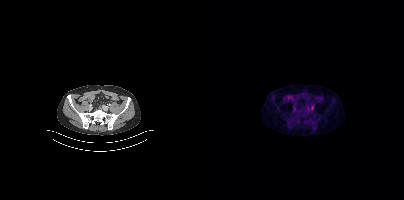
Coordinates are pixels of the whole 404×200 image, on the PET (right) panel. Small PSMA-avid focus (2 to 4 PET voxels across) near (center x, center y): (312, 107).